The face region was removed for patient privacy by blanking a rectangle over the head. Two-panel axial: CT | PSMA PET, 18F tracer. PET matrix 200×200, 4.1 mm in-plane voxel size.
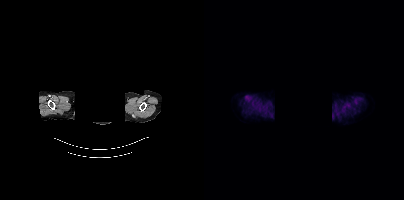
Negative for PSMA-avid disease on this slice.